Two-panel axial: CT | PSMA PET, 68Ga-PSMA tracer. Slice 138 of 165.
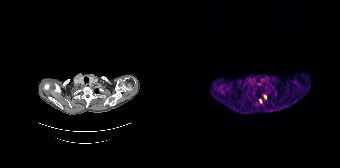
Coordinates are pixels of the whole 340×168 image, on the PET (right) panel. Small PSMA-avid foci (2 to 4 PET voxels across) near (center x, center y): (265, 96) / (260, 100).